- Two-panel axial: CT | PSMA PET, 18F-PSMA tracer
- slice 246 of 367
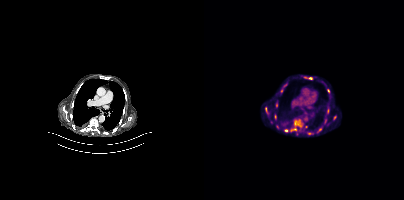
Findings: Coordinates are pixels of the whole 404×200 image, on the PET (right) panel. (showing 9 of 10 foci) PSMA-avid tumor lesion bounding boxes (x1, y1, x2, y2): x1=291 y1=119 x2=302 y2=131; x1=265 y1=107 x2=269 y2=114; x1=274 y1=114 x2=276 y2=119; x1=276 y1=102 x2=277 y2=107; x1=283 y1=86 x2=285 y2=90. Small PSMA-avid foci (2 to 4 PET voxels across) near (center x, center y): (327, 110); (334, 117); (286, 130); (325, 121).